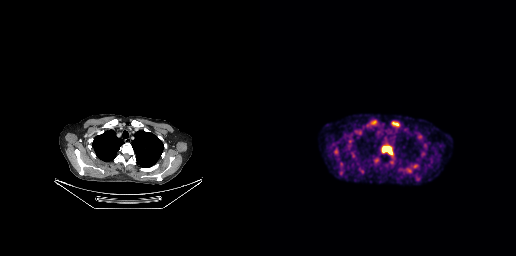
modality: PSMA PET/CT | tracer: 18F-PSMA | view: axial
Coordinates are pixels of the whole 516×256 image, on the PET (right) panel. PSMA-avid tumor lesion bounding boxes (x0,y0,x1,y1): [382,146,392,154] [392,122,398,125]. Small PSMA-avid focus (2 to 4 PET voxels across) near (center x, center y): (336, 151).